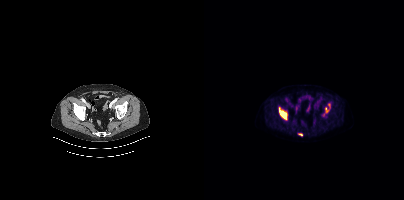
Left: CT. Right: PSMA PET, same axial level, [18F]PSMA-1007 tracer. Slice position z = -1485 mm.
Coordinates are pixels of the whole 404×200 image, on the PET (right) panel. PSMA-avid tumor lesion bounding boxes (partial; 1 more focus not listed):
| # | x0 | y0 | x1 | y1 |
|---|---|---|---|---|
| 1 | 279 | 107 | 287 | 119 |
| 2 | 325 | 107 | 328 | 112 |
| 3 | 298 | 133 | 302 | 135 |